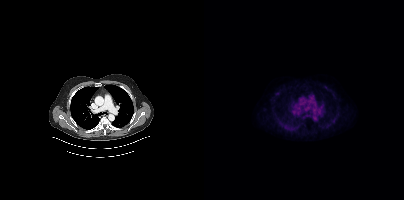
Technique: Left: CT. Right: PSMA PET, same axial level, [18F]PSMA-1007 tracer. slice 327 of 442. PET matrix 200×200, 4.1 mm in-plane voxel size.
Findings: No tumor lesions annotated on this slice.